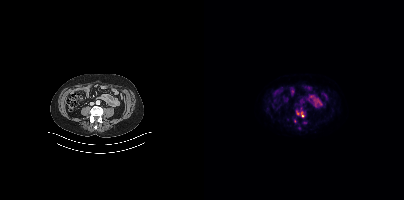
{"image_size":[404,200],"boxes_on":"pet_panel","coord_format":"x0,y0,x1,y1","lesion_bboxes":[[296,111,299,115],[301,113,303,117]],"small_foci_centers":[[294,121]],"modality":"PSMA PET/CT","view":"axial","tracer":"[18F]PSMA-1007"}